Two-panel axial: CT | PSMA PET, 68Ga tracer. PET matrix 168×168, 4.1 mm in-plane voxel size.
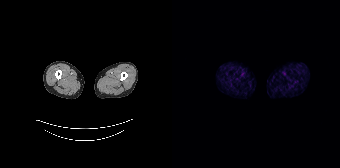
Negative for PSMA-avid disease on this slice.